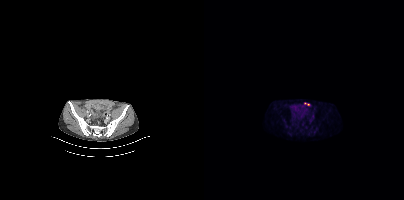
Technique: Two-panel axial: CT | PSMA PET, 18F-PSMA tracer. slice 116 of 435. PET matrix 200×200, 4.1 mm in-plane voxel size.
Findings: Coordinates are pixels of the whole 404×200 image, on the PET (right) panel. (showing 1 of 2 foci) Small PSMA-avid focus (2 to 4 PET voxels across) near (center x, center y): (308, 104).